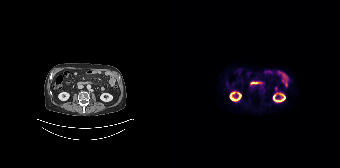
Findings: No PSMA-avid tumor lesions on this slice.
- Left: CT. Right: PSMA PET, same axial level, [18F]PSMA-1007 tracer
- acquired on Siemens Biograph 64-4R TruePoint
- slice 72 of 165
- PET matrix 168×168, 4.1 mm in-plane voxel size